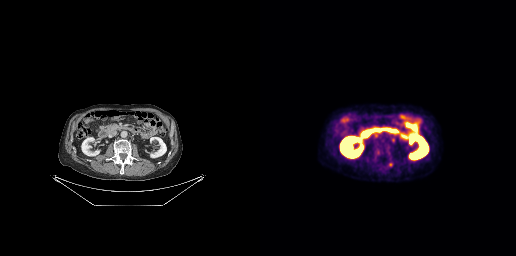
Findings: Coordinates are pixels of the whole 516×256 image, on the PET (right) panel. PSMA-avid tumor lesion bounding boxes (x1, y1, x2, y2): x1=375 y1=148 x2=380 y2=155 / x1=388 y1=161 x2=393 y2=167 / x1=390 y1=138 x2=395 y2=143. Small PSMA-avid focus (2 to 4 PET voxels across) near (center x, center y): (388, 146).
Technique: Paired axial CT (left) and PSMA PET (right), 18F-PSMA tracer. PET matrix 256×256, 2.7 mm in-plane voxel size.